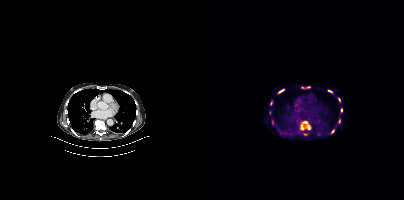
Findings: Coordinates are pixels of the whole 404×200 image, on the PET (right) panel. (showing 10 of 12 foci) PSMA-avid tumor lesion bounding boxes (x0, y0)-(x1, y1): (300, 121)-(310, 130); (301, 86)-(310, 89); (277, 89)-(284, 93); (327, 89)-(333, 93); (338, 119)-(340, 123); (338, 97)-(340, 102); (270, 101)-(272, 105); (340, 108)-(342, 112). Small PSMA-avid foci (2 to 4 PET voxels across) near (center x, center y): (332, 131); (305, 134).
Technique: Left: CT. Right: PSMA PET, same axial level, 18F-PSMA tracer. PET matrix 200×200, 4.1 mm in-plane voxel size.